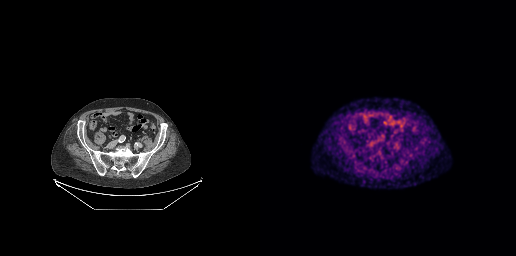
- Two-panel axial: CT | PSMA PET, [18F]PSMA-1007 tracer
- acquired on GE Discovery 690
Findings: No PSMA-avid tumor lesions on this slice.